modality: PSMA PET/CT | tracer: 18F-PSMA | view: axial
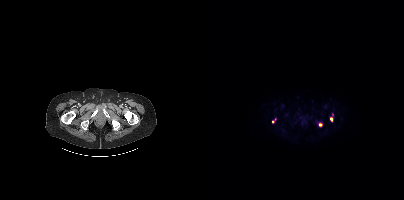
Coordinates are pixels of the whole 404×200 image, on the PET (right) panel. (showing 3 of 5 foci) PSMA-avid tumor lesion bounding box (x0, y0)-(x1, y1): (330, 117)-(332, 121). Small PSMA-avid foci (2 to 4 PET voxels across) near (center x, center y): (320, 124) / (272, 121).